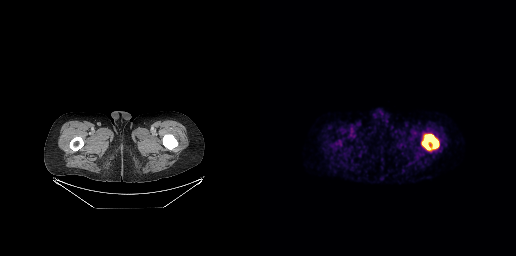
{"modality":"PSMA PET/CT","view":"axial","tracer":"18F","image_size":[516,256],"boxes_on":"pet_panel","coord_format":"x0,y0,x1,y1","lesion_bboxes":[[422,134,439,150]]}